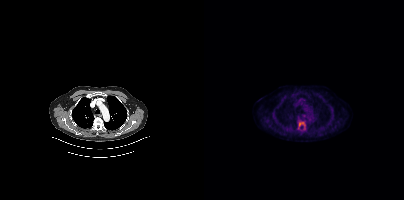
Coordinates are pixels of the whole 404×200 image, on the PET (right) panel. PSMA-avid tumor lesion bounding box (x1, y1, x2, y2): x1=298 y1=121 x2=305 y2=129.